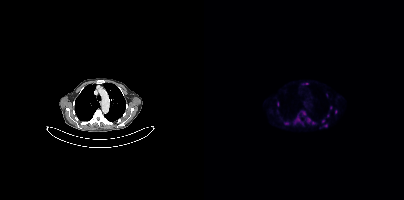
{"modality":"PSMA PET/CT","view":"axial","tracer":"18F-PSMA","image_size":[404,200],"boxes_on":"pet_panel","coord_format":"x0,y0,x1,y1","partial":true,"lesion_bboxes":[],"small_foci_centers":[[298,119],[323,121],[326,125],[304,113],[309,119],[286,123],[335,111],[313,122]]}